Two-panel axial: CT | PSMA PET, [18F]PSMA-1007 tracer. Acquired on Siemens Biograph mCT Flow 20. De-identified by setting a box covering the face to black before release.
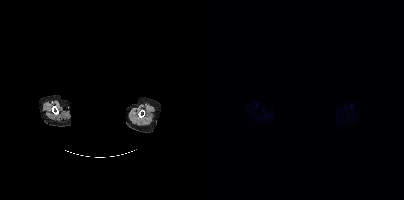
No PSMA-avid tumor lesions on this slice.